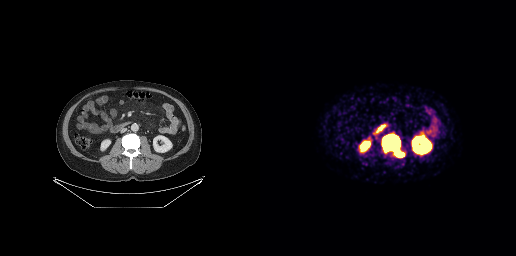
modality: PSMA PET/CT | tracer: [68Ga]Ga-PSMA-11 | view: axial
Coordinates are pixels of the whole 516×256 image, on the PET (right) panel. PSMA-avid tumor lesion bounding box (x0, y0)-(x1, y1): (382, 134)-(404, 157).